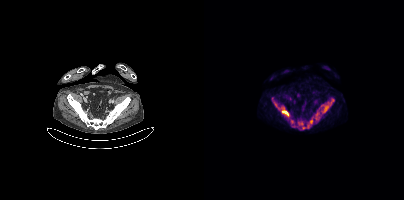
Coordinates are pixels of the whole 404×200 image, on the PET (right) panel. (showing 6 of 8 foci) PSMA-avid tumor lesion bounding boxes (x1, y1, x2, y2): x1=298 y1=117 x2=313 y2=129 / x1=272 y1=97 x2=278 y2=107 / x1=282 y1=110 x2=288 y2=115 / x1=323 y1=105 x2=328 y2=112 / x1=291 y1=120 x2=294 y2=124. Small PSMA-avid focus (2 to 4 PET voxels across) near (center x, center y): (293, 126).